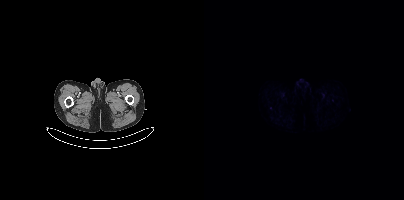
{"image_size":[404,200],"boxes_on":"pet_panel","coord_format":"x0,y0,x1,y1","lesion_bboxes":[],"small_foci_centers":[[270,107]],"modality":"PSMA PET/CT","view":"axial","tracer":"68Ga"}